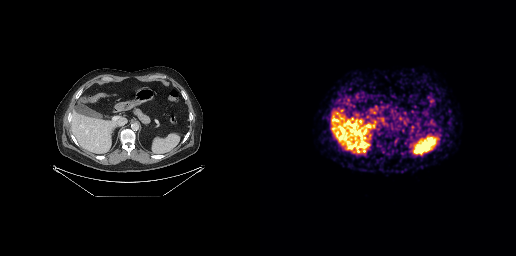
- Left: CT. Right: PSMA PET, same axial level, 68Ga tracer
Findings: This slice has no annotated PSMA-avid lesion.